Technique: Paired axial CT (left) and PSMA PET (right), 18F-PSMA tracer. acquired on Siemens Biograph mCT Flow 20.
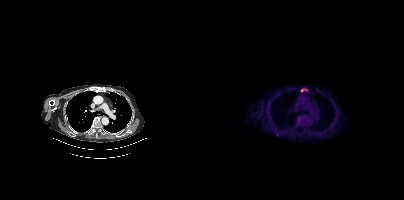
Findings: Coordinates are pixels of the whole 404×200 image, on the PET (right) panel. PSMA-avid tumor lesion bounding box (x0,y0,x1,y1): [301,89,307,91].